Technique: Two-panel axial: CT | PSMA PET, [18F]PSMA-1007 tracer.
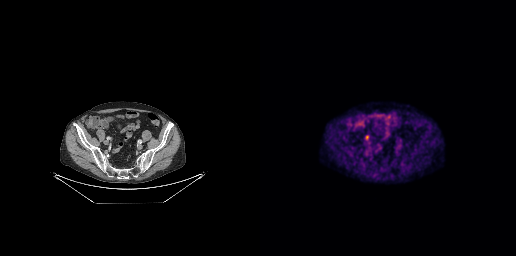
Findings: Coordinates are pixels of the whole 516×256 image, on the PET (right) panel. Small PSMA-avid focus (2 to 4 PET voxels across) near (center x, center y): (366, 136).